modality: PSMA PET/CT | tracer: 18F-PSMA | view: axial
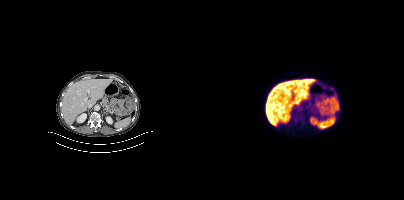
No tumor lesions annotated on this slice.